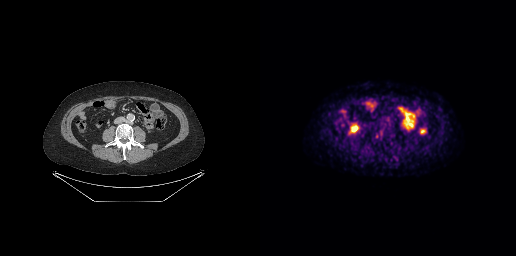
This slice has no annotated PSMA-avid lesion. Two-panel axial: CT | PSMA PET, 68Ga tracer. Slice position z = -712 mm. PET matrix 256×256, 2.7 mm in-plane voxel size.